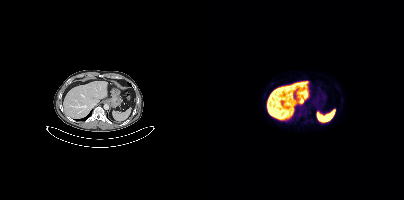
Paired axial CT (left) and PSMA PET (right), 18F-PSMA tracer. This slice has no annotated PSMA-avid lesion.